- Two-panel axial: CT | PSMA PET, 18F tracer
- acquired on Siemens Biograph mCT Flow 20
- privacy masking over the head, with the pixels inside a rectangle set to black
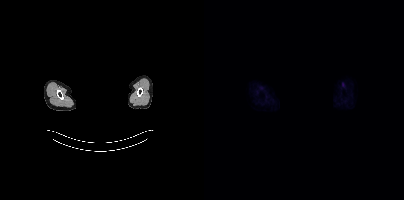
Findings: Negative for PSMA-avid disease on this slice.